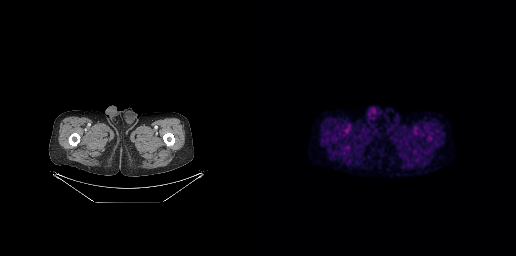
- Two-panel axial: CT | PSMA PET, 18F tracer
- acquired on GE Discovery 690
- slice position z = -926 mm
Findings: This slice has no annotated PSMA-avid lesion.